Left: CT. Right: PSMA PET, same axial level, 18F tracer. Acquired on Siemens Biograph mCT Flow 20. Slice 88 of 423.
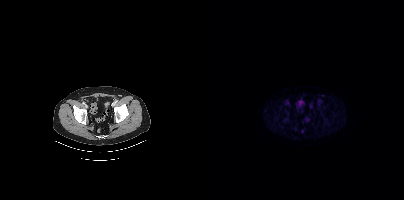
No PSMA-avid tumor lesions on this slice.